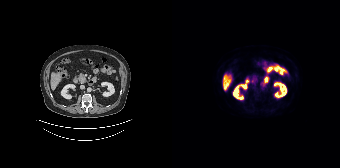
Findings: Negative for PSMA-avid disease on this slice.
Technique: Left: CT. Right: PSMA PET, same axial level, 18F-PSMA tracer. slice 80 of 165. PET matrix 168×168, 4.1 mm in-plane voxel size.